- head region blanked for anonymization (face removed)
- Left: CT. Right: PSMA PET, same axial level, [18F]PSMA-1007 tracer
- slice 372 of 391
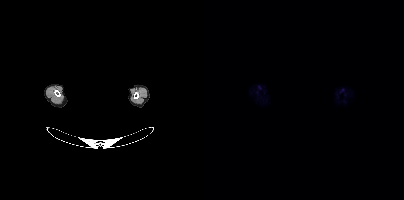
Findings: Negative for PSMA-avid disease on this slice.